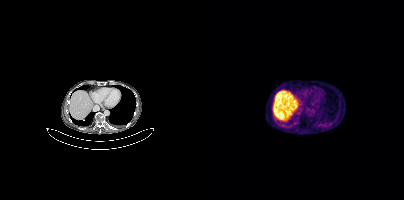
modality: PSMA PET/CT | tracer: 68Ga | view: axial
No PSMA-avid tumor lesions on this slice.